modality: PSMA PET/CT | tracer: [18F]PSMA-1007 | view: axial
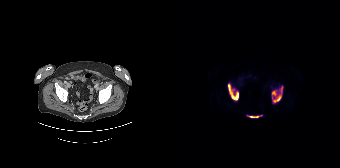
Coordinates are pixels of the whole 340×168 image, on the PET (right) panel. PSMA-avid tumor lesion bounding boxes (x0,y0,x1,y1): [272,86,283,103] [228,83,239,100] [247,115,262,117].